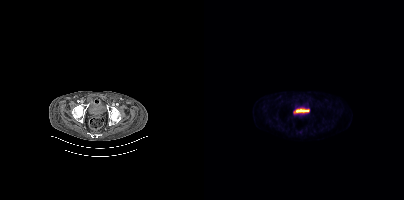
{"modality":"PSMA PET/CT","view":"axial","tracer":"18F","image_size":[404,200],"boxes_on":"pet_panel","coord_format":"x0,y0,x1,y1","psma_avid_lesions":false}